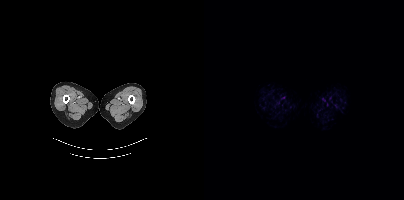
No PSMA-avid tumor lesions on this slice.